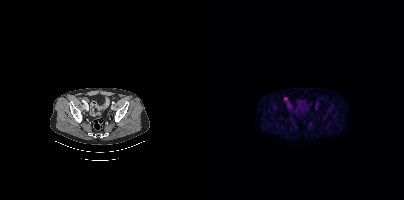
- Left: CT. Right: PSMA PET, same axial level, 18F tracer
- slice position z = -1431 mm
- PET matrix 200×200, 4.1 mm in-plane voxel size
Findings: Coordinates are pixels of the whole 404×200 image, on the PET (right) panel. Small PSMA-avid focus (2 to 4 PET voxels across) near (center x, center y): (285, 98).